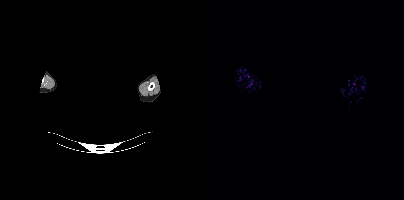
Technique: Two-panel axial: CT | PSMA PET, [68Ga]Ga-PSMA-11 tracer. PET matrix 200×200, 4.1 mm in-plane voxel size.
Note: An anonymization step blacked out a rectangle over the head in this scan.
Findings: No tumor lesions annotated on this slice.